Left: CT. Right: PSMA PET, same axial level, [18F]PSMA-1007 tracer. Acquired on Siemens Biograph mCT Flow 20. Slice 238 of 381. PET matrix 200×200, 4.1 mm in-plane voxel size.
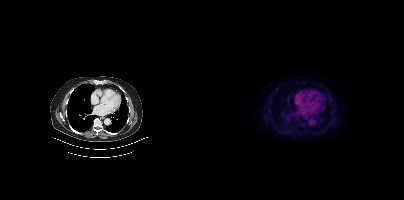
No PSMA-avid tumor lesions on this slice.